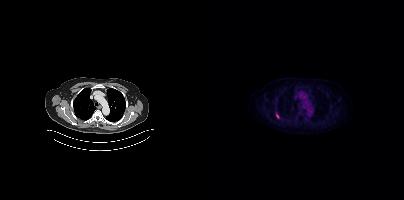
Coordinates are pixels of the whole 404×200 image, on the PET (right) panel. PSMA-avid tumor lesion bounding box (x0, y0)-(x1, y1): (276, 113)-(278, 118).